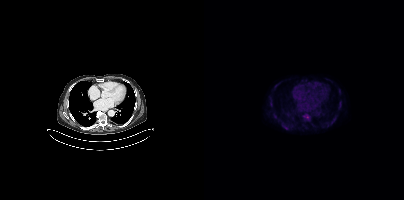
Coordinates are pixels of the whole 404×200 image, on the PET (right) panel. (showing 2 of 4 foci) Small PSMA-avid foci (2 to 4 PET voxels across) near (center x, center y): (271, 104) | (285, 127). Left: CT. Right: PSMA PET, same axial level, 18F-PSMA tracer. PET matrix 200×200, 4.1 mm in-plane voxel size.